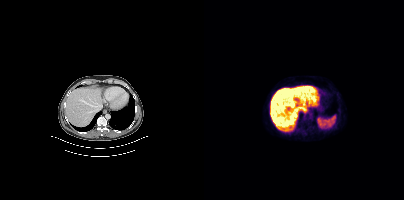
- Left: CT. Right: PSMA PET, same axial level, 18F-PSMA tracer
- slice 243 of 417
Findings: No tumor lesions annotated on this slice.